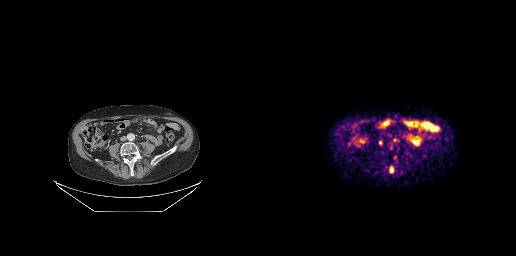
Technique: Paired axial CT (left) and PSMA PET (right), [68Ga]Ga-PSMA-11 tracer. slice position z = -536 mm. PET matrix 256×256, 2.7 mm in-plane voxel size.
Findings: Coordinates are pixels of the whole 516×256 image, on the PET (right) panel. PSMA-avid tumor lesion bounding boxes (x1, y1, x2, y2): x1=393 y1=155 x2=397 y2=163; x1=390 y1=144 x2=392 y2=149. Small PSMA-avid foci (2 to 4 PET voxels across) near (center x, center y): (380, 142); (391, 169); (394, 139).